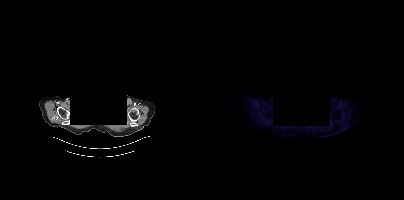
{"modality":"PSMA PET/CT","view":"axial","tracer":"[18F]PSMA-1007","image_size":[404,200],"boxes_on":"pet_panel","coord_format":"x0,y0,x1,y1","psma_avid_lesions":false,"de-identification":"head region blanked (face removed)"}